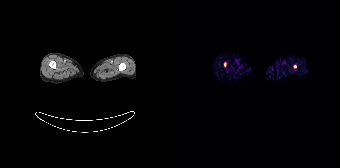
{"modality":"PSMA PET/CT","view":"axial","tracer":"[68Ga]Ga-PSMA-11","image_size":[340,168],"boxes_on":"pet_panel","coord_format":"x0,y0,x1,y1","lesion_bboxes":[],"small_foci_centers":[[295,66],[224,64]]}